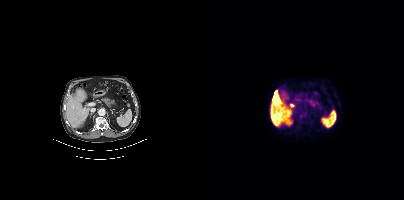
Left: CT. Right: PSMA PET, same axial level, [18F]PSMA-1007 tracer. Acquired on Siemens Biograph mCT Flow 20. PET matrix 200×200, 4.1 mm in-plane voxel size. Only PSMA-avid lesion pieces thinner than 2 PET voxels on this slice (not listed).